Left: CT. Right: PSMA PET, same axial level, [18F]PSMA-1007 tracer. PET matrix 200×200, 4.1 mm in-plane voxel size.
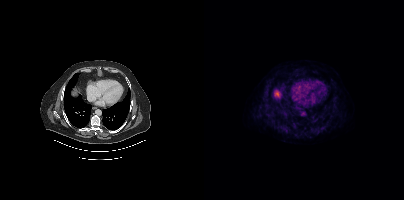
Negative for PSMA-avid disease on this slice.